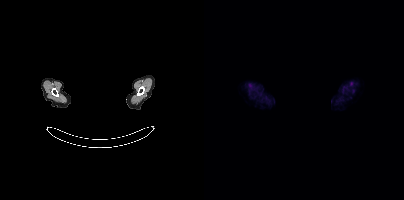
No PSMA-avid tumor lesions on this slice.
The head region is masked for de-identification.